Technique: Two-panel axial: CT | PSMA PET, 18F-PSMA tracer. PET matrix 200×200, 4.1 mm in-plane voxel size.
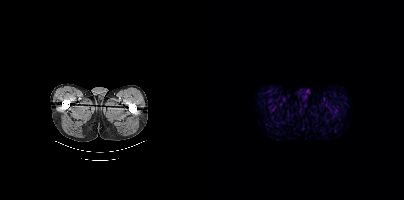
Findings: No PSMA-avid tumor lesions on this slice.